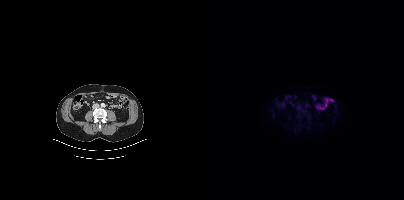
No PSMA-avid tumor lesions on this slice.